Technique: Left: CT. Right: PSMA PET, same axial level, 18F tracer. acquired on Siemens Biograph mCT Flow 20. PET matrix 200×200, 4.1 mm in-plane voxel size.
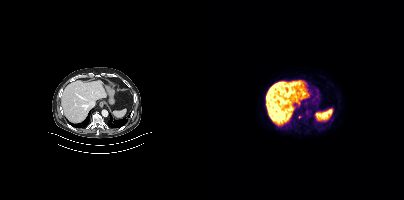
Findings: Only PSMA-avid lesion pieces thinner than 2 PET voxels on this slice (not listed).